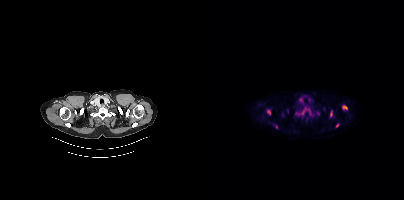
Coordinates are pixels of the whole 404×200 image, on the PET (right) panel. (showing 10 of 11 foci) PSMA-avid tumor lesion bounding boxes (x0, y0)-(x1, y1): (342, 105)-(347, 109) | (301, 108)-(306, 114) | (267, 110)-(270, 114) | (330, 110)-(332, 116). Small PSMA-avid foci (2 to 4 PET voxels across) near (center x, center y): (275, 126) | (296, 113) | (337, 125) | (318, 113) | (306, 119) | (308, 109).